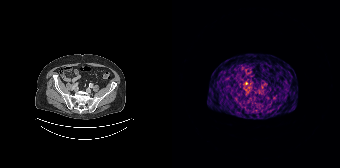
Paired axial CT (left) and PSMA PET (right), [68Ga]Ga-PSMA-11 tracer. Negative for PSMA-avid disease on this slice.